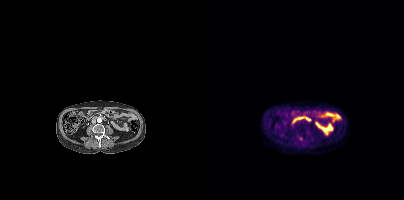
modality: PSMA PET/CT | tracer: 18F | view: axial
Coordinates are pixels of the whole 404×200 image, on the PET (right) panel. Small PSMA-avid focus (2 to 4 PET voxels across) near (center x, center y): (300, 138).